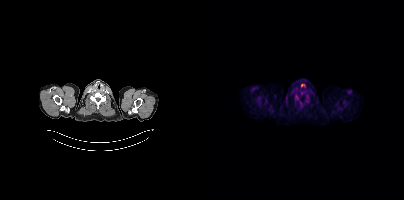
- Paired axial CT (left) and PSMA PET (right), 18F tracer
- slice 399 of 454
- PET matrix 200×200, 4.1 mm in-plane voxel size
Findings: No PSMA-avid tumor lesions on this slice.